Paired axial CT (left) and PSMA PET (right), 18F tracer. Slice 322 of 427. PET matrix 200×200, 4.1 mm in-plane voxel size.
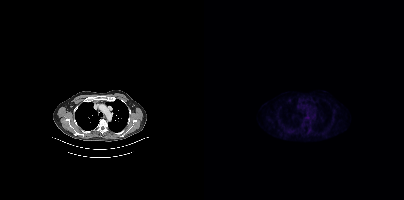
This slice has no annotated PSMA-avid lesion.